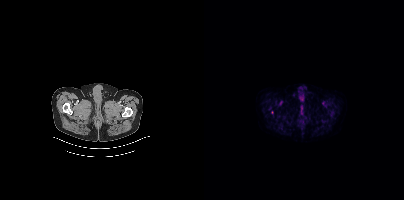
{"image_size":[404,200],"boxes_on":"pet_panel","coord_format":"x0,y0,x1,y1","psma_avid_lesions":false,"modality":"PSMA PET/CT","view":"axial","tracer":"18F-PSMA"}